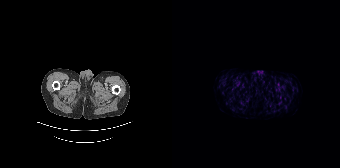
Technique: Left: CT. Right: PSMA PET, same axial level, 18F-PSMA tracer.
Findings: Negative for PSMA-avid disease on this slice.